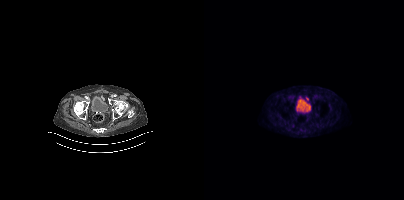
{"image_size":[404,200],"boxes_on":"pet_panel","coord_format":"x0,y0,x1,y1","psma_avid_lesions":false,"modality":"PSMA PET/CT","view":"axial","tracer":"[18F]PSMA-1007"}